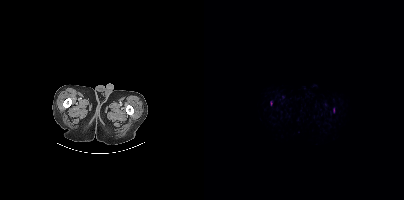
Coordinates are pixels of the whole 404×200 image, on the PET (right) panel. Small PSMA-avid foci (2 to 4 PET voxels across) near (center x, center y): (333, 110) / (271, 104).